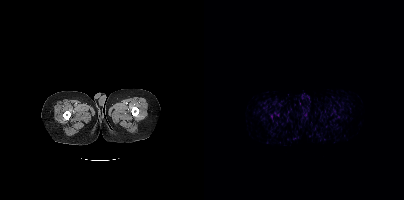
Technique: Two-panel axial: CT | PSMA PET, 68Ga tracer. slice 12 of 444. PET matrix 200×200, 4.1 mm in-plane voxel size.
Findings: Negative for PSMA-avid disease on this slice.